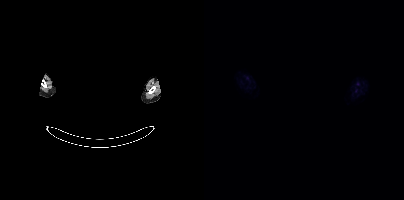
No tumor lesions annotated on this slice. A rectangular block over the head has been blanked out for de-identification. Left: CT. Right: PSMA PET, same axial level, 18F-PSMA tracer. Slice position z = -863 mm.